- Two-panel axial: CT | PSMA PET, 18F tracer
- acquired on Siemens Biograph mCT Flow 20
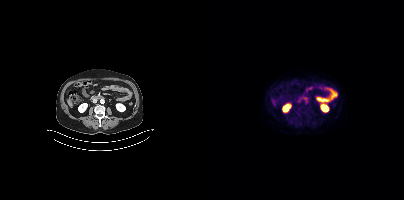
Findings: No PSMA-avid tumor lesions on this slice.